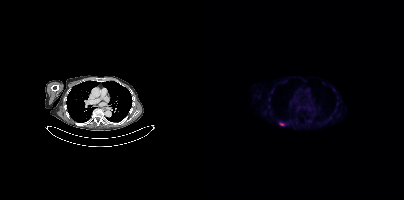
Coordinates are pixels of the whole 404×200 image, on the PET (right) panel. PSMA-avid tumor lesion bounding box (x0, y0)-(x1, y1): (279, 122)-(284, 125).